- Two-panel axial: CT | PSMA PET, 18F tracer
- slice 17 of 403
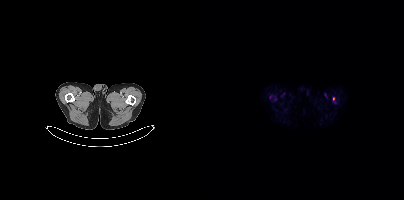
Findings: Coordinates are pixels of the whole 404×200 image, on the PET (right) panel. Small PSMA-avid focus (2 to 4 PET voxels across) near (center x, center y): (333, 98).